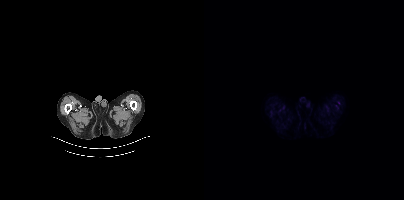
Negative for PSMA-avid disease on this slice.